modality: PSMA PET/CT | tracer: [68Ga]Ga-PSMA-11 | view: axial
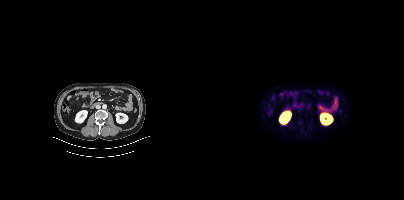
Negative for PSMA-avid disease on this slice.